Technique: Two-panel axial: CT | PSMA PET, 18F-PSMA tracer. slice 341 of 423. PET matrix 200×200, 4.1 mm in-plane voxel size.
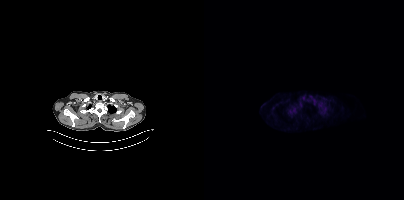
Findings: This slice has no annotated PSMA-avid lesion.